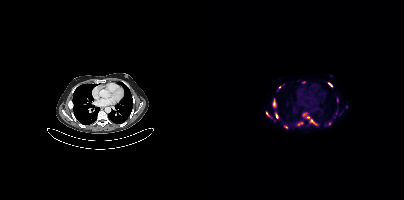
Coordinates are pixels of the whole 404×200 image, on the PET (right) panel. (showing 12 of 15 foci) PSMA-avid tumor lesion bounding boxes (x0, y0)-(x1, y1): (304, 113)-(309, 118); (310, 120)-(315, 124); (273, 101)-(275, 105); (328, 83)-(332, 86); (276, 114)-(278, 118); (298, 123)-(302, 125). Small PSMA-avid foci (2 to 4 PET voxels across) near (center x, center y): (285, 127); (337, 100); (279, 87); (266, 113); (329, 123); (346, 106).